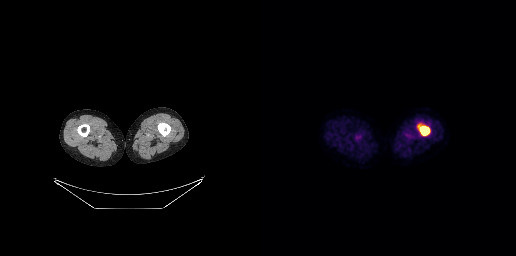
{"image_size":[516,256],"boxes_on":"pet_panel","coord_format":"x0,y0,x1,y1","lesion_bboxes":[[418,125,429,135]],"modality":"PSMA PET/CT","view":"axial","tracer":"18F-PSMA"}